Left: CT. Right: PSMA PET, same axial level, 18F tracer. Acquired on Siemens Biograph mCT Flow 20. PET matrix 200×200, 4.1 mm in-plane voxel size.
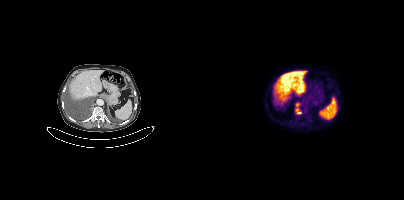
Coordinates are pixels of the whole 404×200 image, on the PET (right) panel. PSMA-avid tumor lesion bounding boxes:
| # | x0 | y0 | x1 | y1 |
|---|---|---|---|---|
| 1 | 295 | 103 | 301 | 114 |